Paired axial CT (left) and PSMA PET (right), 18F tracer. Acquired on Siemens Biograph mCT Flow 20. Slice position z = -518 mm.
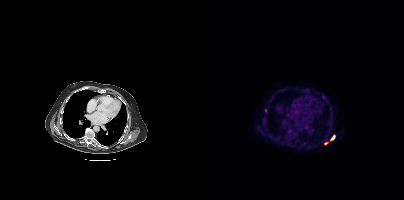
Coordinates are pixels of the whole 404×200 image, on the PET (right) panel. PSMA-avid tumor lesion bounding boxes:
| # | x0 | y0 | x1 | y1 |
|---|---|---|---|---|
| 1 | 331 | 135 | 334 | 140 |
Small PSMA-avid foci (2 to 4 PET voxels across) near (center x, center y): (265, 110); (325, 143).